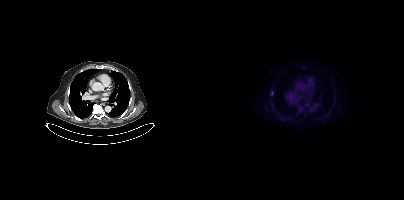
{"modality":"PSMA PET/CT","view":"axial","tracer":"18F","image_size":[404,200],"boxes_on":"pet_panel","coord_format":"x0,y0,x1,y1","lesion_bboxes":[[271,91,273,95]]}